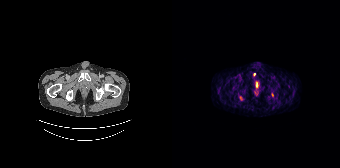
Coordinates are pixels of the whole 340×168 image, on the PET (right) panel. Small PSMA-avid foci (2 to 4 PET voxels across) near (center x, center y): (272, 94); (254, 74).